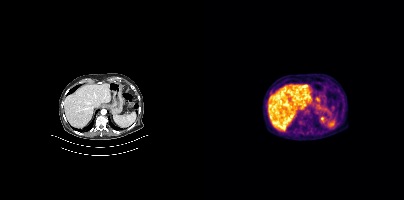
Findings: Negative for PSMA-avid disease on this slice.
Technique: Paired axial CT (left) and PSMA PET (right), 18F-PSMA tracer. slice 227 of 397.